- Paired axial CT (left) and PSMA PET (right), 18F-PSMA tracer
- acquired on Siemens Biograph mCT Flow 20
- PET matrix 200×200, 4.1 mm in-plane voxel size
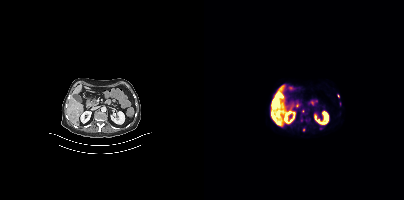
Findings: Coordinates are pixels of the whole 404×200 image, on the PET (right) panel. PSMA-avid tumor lesion bounding box (x1, y1, x2, y2): x1=272 y1=99 x2=278 y2=106. Small PSMA-avid foci (2 to 4 PET voxels across) near (center x, center y): (281, 95); (338, 96).